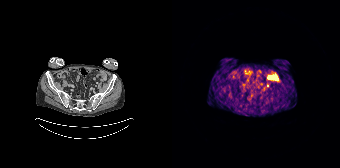
{"modality":"PSMA PET/CT","view":"axial","tracer":"68Ga-PSMA","image_size":[340,168],"boxes_on":"pet_panel","coord_format":"x0,y0,x1,y1","lesion_bboxes":[],"small_foci_centers":[[267,85]]}